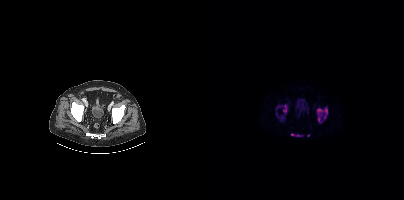
{"modality":"PSMA PET/CT","view":"axial","tracer":"[18F]PSMA-1007","image_size":[404,200],"boxes_on":"pet_panel","coord_format":"x0,y0,x1,y1","lesion_bboxes":[[316,107,327,122],[276,104,287,114],[291,133,302,136],[276,113,278,117]],"small_foci_centers":[[282,117],[308,135]]}